Left: CT. Right: PSMA PET, same axial level, 68Ga-PSMA tracer. Slice 267 of 397. PET matrix 200×200, 4.1 mm in-plane voxel size.
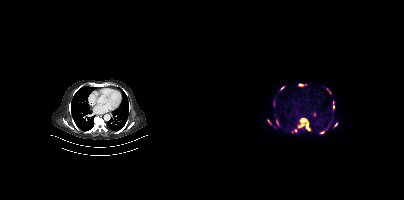
Coordinates are pixels of the whole 404×200 image, on the PET (right) panel. PSMA-avid tumor lesion bounding boxes (partial; 1 more focus not listed):
| # | x0 | y0 | x1 | y1 |
|---|---|---|---|---|
| 1 | 299 | 118 | 309 | 129 |
| 2 | 280 | 86 | 284 | 90 |
| 3 | 326 | 88 | 329 | 92 |
| 4 | 299 | 84 | 303 | 85 |
| 5 | 333 | 100 | 334 | 104 |
Small PSMA-avid foci (2 to 4 PET voxels across) near (center x, center y): (274, 100); (276, 120); (322, 132); (336, 124); (278, 125); (333, 107); (268, 121); (295, 130).